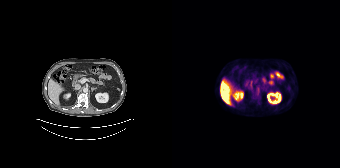
{"modality":"PSMA PET/CT","view":"axial","tracer":"18F","image_size":[340,168],"boxes_on":"pet_panel","coord_format":"x0,y0,x1,y1","psma_avid_lesions":false}